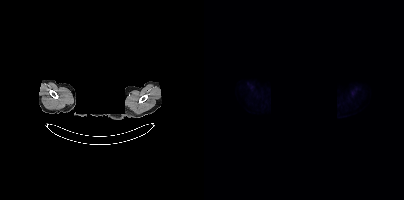
This slice has no annotated PSMA-avid lesion. Facial anatomy redacted by setting a rectangular region of the head to black. Left: CT. Right: PSMA PET, same axial level, 18F tracer. Acquired on Siemens Biograph mCT Flow 20. PET matrix 200×200, 4.1 mm in-plane voxel size.